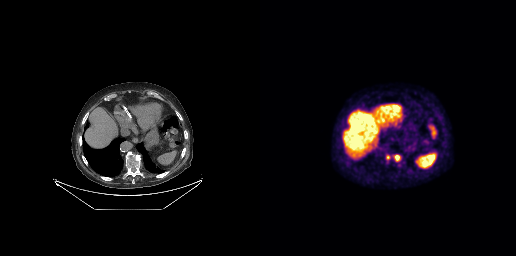
{"modality":"PSMA PET/CT","view":"axial","tracer":"18F-PSMA","image_size":[516,256],"boxes_on":"pet_panel","coord_format":"x0,y0,x1,y1","lesion_bboxes":[[394,155,400,161]],"small_foci_centers":[[388,157]]}